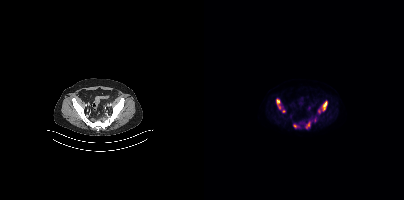
- Two-panel axial: CT | PSMA PET, 18F-PSMA tracer
- acquired on Siemens Biograph mCT Flow 20
- slice 99 of 395
- PET matrix 200×200, 4.1 mm in-plane voxel size
Findings: Coordinates are pixels of the whole 404×200 image, on the PET (right) panel. PSMA-avid tumor lesion bounding boxes (x0,y0,x1,y1): [318,100,327,113], [276,99,280,108], [306,122,309,127]. Small PSMA-avid foci (2 to 4 PET voxels across) near (center x, center y): (295, 126), (283, 111).